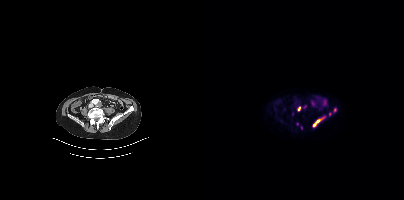
{"modality":"PSMA PET/CT","view":"axial","tracer":"68Ga-PSMA","image_size":[404,200],"boxes_on":"pet_panel","coord_format":"x0,y0,x1,y1","partial":true,"lesion_bboxes":[[313,120,319,126],[334,108,336,112]],"small_foci_centers":[[299,108],[330,113],[322,118],[301,127],[305,106]]}